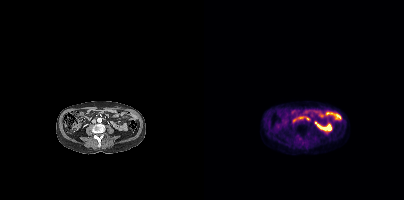
Coordinates are pixels of the whole 404×200 image, on the PET (right) panel. Small PSMA-avid focus (2 to 4 PET voxels across) near (center x, center y): (300, 139).